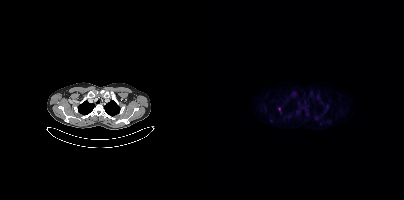
Coordinates are pixels of the whole 404×200 image, on the PET (right) panel. PSMA-avid tumor lesion bounding box (x1, y1, x2, y2): x1=278 y1=107 x2=280 y2=111. Left: CT. Right: PSMA PET, same axial level, [18F]PSMA-1007 tracer. PET matrix 200×200, 4.1 mm in-plane voxel size.